modality: PSMA PET/CT | tracer: 18F | view: axial | PET matrix: 256×256
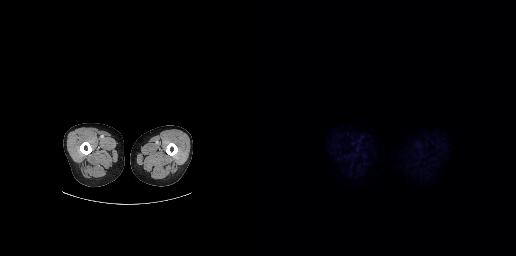
No PSMA-avid tumor lesions on this slice.